- Paired axial CT (left) and PSMA PET (right), [18F]PSMA-1007 tracer
- slice 327 of 427
- PET matrix 200×200, 4.1 mm in-plane voxel size
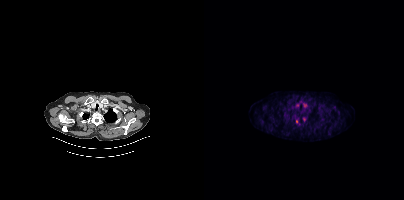
Findings: Coordinates are pixels of the whole 404×200 image, on the PET (right) panel. Small PSMA-avid foci (2 to 4 PET voxels across) near (center x, center y): (304, 119); (296, 121).